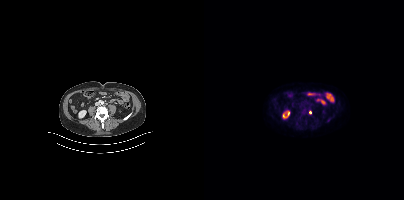
- Left: CT. Right: PSMA PET, same axial level, 18F tracer
Findings: Coordinates are pixels of the whole 404×200 image, on the PET (right) panel. Small PSMA-avid focus (2 to 4 PET voxels across) near (center x, center y): (310, 112).